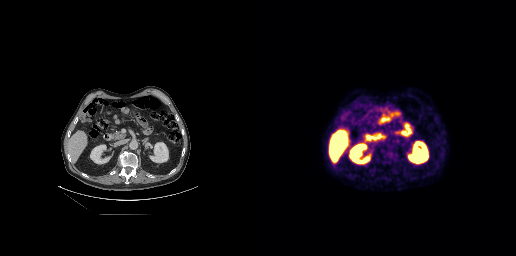
- Two-panel axial: CT | PSMA PET, [18F]PSMA-1007 tracer
- acquired on GE Discovery 690
- PET matrix 256×256, 2.7 mm in-plane voxel size
Findings: This slice has no annotated PSMA-avid lesion.